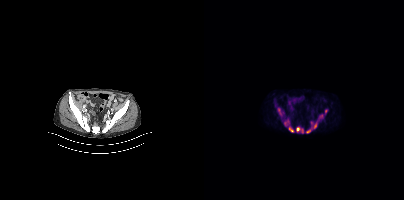
Coordinates are pixels of the whole 404×200 image, on the PET (right) panel. PSMA-avid tumor lesion bounding boxes (x1, y1, x2, y2): x1=278 y1=108 x2=281 y2=114 / x1=296 y1=127 x2=300 y2=131 / x1=289 y1=127 x2=293 y2=132 / x1=314 y1=122 x2=317 y2=128 / x1=319 y1=114 x2=322 y2=118 / x1=306 y1=130 x2=310 y2=132. Small PSMA-avid foci (2 to 4 PET voxels across) near (center x, center y): (302, 130) / (285, 122) / (325, 110).